Paired axial CT (left) and PSMA PET (right), 18F-PSMA tracer. Slice 141 of 403. PET matrix 200×200, 4.1 mm in-plane voxel size.
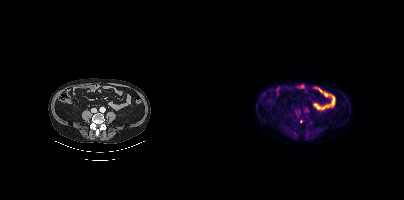
Only PSMA-avid lesion pieces thinner than 2 PET voxels on this slice (not listed).